modality: PSMA PET/CT | tracer: [18F]PSMA-1007 | view: axial | redaction: head region blanked (face removed)
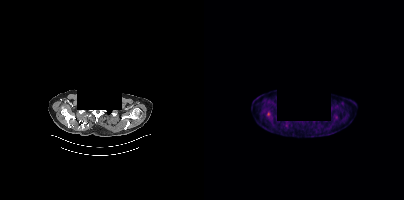
Coordinates are pixels of the whole 404×200 image, on the PET (right) panel. Small PSMA-avid focus (2 to 4 PET voxels across) near (center x, center y): (268, 113).